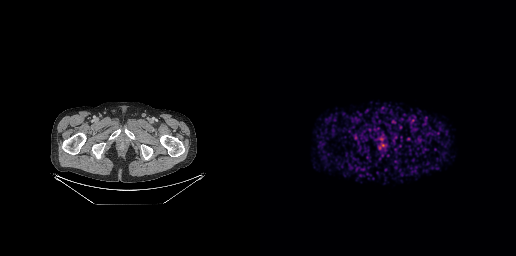
Findings: No tumor lesions annotated on this slice.
- Left: CT. Right: PSMA PET, same axial level, 68Ga tracer
- acquired on GE Discovery 690
- PET matrix 256×256, 2.7 mm in-plane voxel size